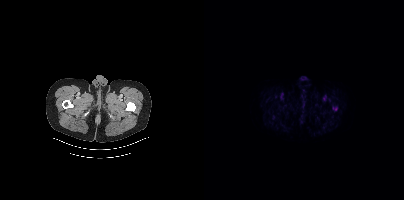
Coordinates are pixels of the whole 404×200 image, on the PET (right) panel. (showing 1 of 2 foci) Small PSMA-avid focus (2 to 4 PET voxels across) near (center x, center y): (335, 109). Left: CT. Right: PSMA PET, same axial level, [18F]PSMA-1007 tracer. Acquired on Siemens Biograph mCT Flow 20.